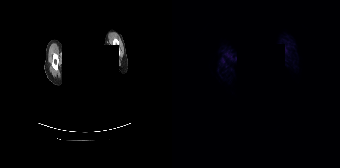
{"modality":"PSMA PET/CT","view":"axial","tracer":"[68Ga]Ga-PSMA-11","image_size":[340,168],"boxes_on":"pet_panel","coord_format":"x0,y0,x1,y1","redaction":"rectangular block over head set to black","psma_avid_lesions":false}